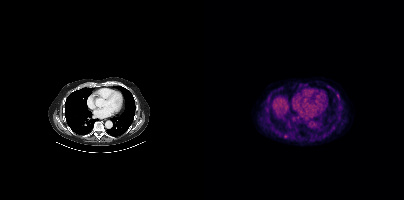
Technique: Two-panel axial: CT | PSMA PET, 18F tracer. acquired on Siemens Biograph mCT Flow 20. slice position z = -465 mm.
Findings: Coordinates are pixels of the whole 404×200 image, on the PET (right) panel. Small PSMA-avid foci (2 to 4 PET voxels across) near (center x, center y): (337, 95) / (268, 97).